modality: PSMA PET/CT | tracer: 18F | view: axial
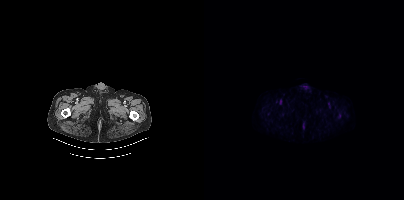
Negative for PSMA-avid disease on this slice.